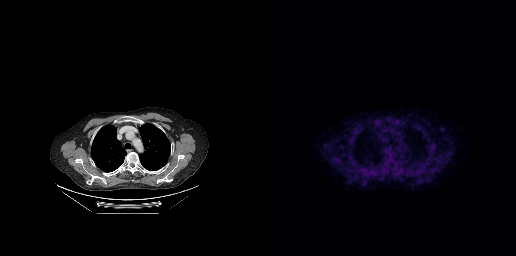
Technique: Paired axial CT (left) and PSMA PET (right), 18F tracer. slice position z = -173 mm.
Findings: No tumor lesions annotated on this slice.